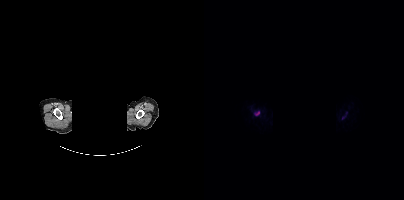
Findings: Coordinates are pixels of the whole 404×200 image, on the PET (right) panel. (showing 1 of 2 foci) PSMA-avid tumor lesion bounding box (x1, y1, x2, y2): x1=254 y1=111 x2=259 y2=115.
Technique: Two-panel axial: CT | PSMA PET, 18F-PSMA tracer.
Note: A rectangular block over the head has been blanked out for de-identification.